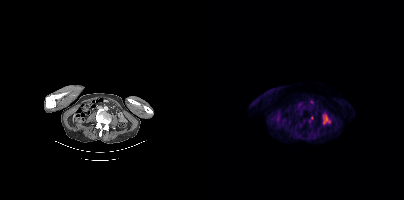
{"modality":"PSMA PET/CT","view":"axial","tracer":"18F-PSMA","image_size":[404,200],"boxes_on":"pet_panel","coord_format":"x0,y0,x1,y1","partial":true,"lesion_bboxes":[]}